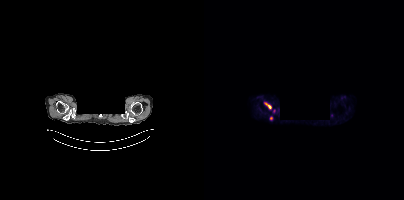
modality: PSMA PET/CT | tracer: 18F | view: axial | de-identification: privacy mask over head
Coordinates are pixels of the whole 404×200 image, on the PET (right) panel. PSMA-avid tumor lesion bounding box (x0,y0,x1,y1): [264,102,271,110]. Small PSMA-avid foci (2 to 4 PET voxels across) near (center x, center y): (274, 110) (271, 117).